Paired axial CT (left) and PSMA PET (right), [18F]PSMA-1007 tracer. Slice position z = -586 mm. PET matrix 256×256, 2.7 mm in-plane voxel size.
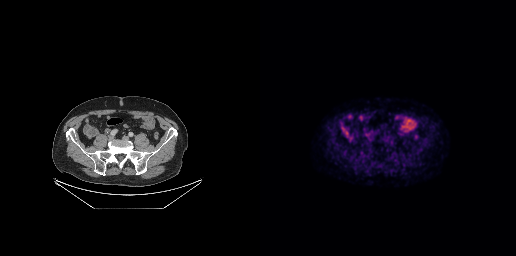
Negative for PSMA-avid disease on this slice.